modality: PSMA PET/CT | tracer: 18F-PSMA | view: axial | PET matrix: 256×256
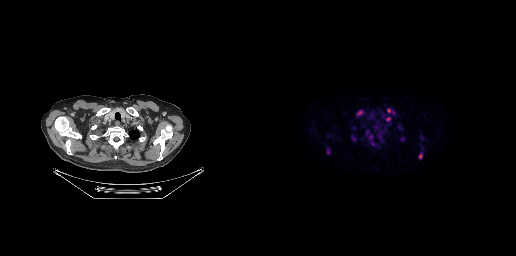
Coordinates are pixels of the whole 516×256 image, on the PET (right) panel. (showing 5 of 8 foci) PSMA-avid tumor lesion bounding boxes (x1, y1, x2, y2): x1=387 y1=108 x2=394 y2=114; x1=418 y1=152 x2=422 y2=159; x1=385 y1=116 x2=391 y2=122; x1=357 y1=111 x2=362 y2=115. Small PSMA-avid focus (2 to 4 PET voxels across) near (center x, center y): (327, 152).